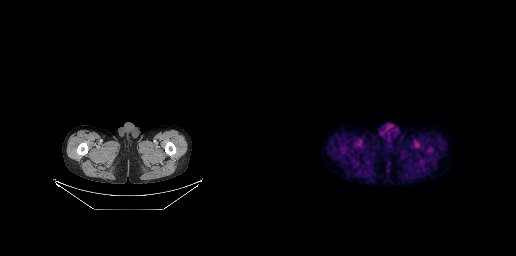
This slice has no annotated PSMA-avid lesion.